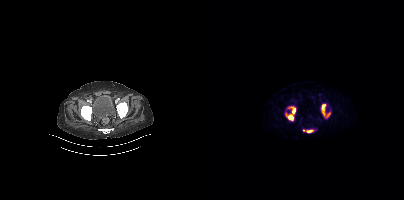
This slice has no annotated PSMA-avid lesion.